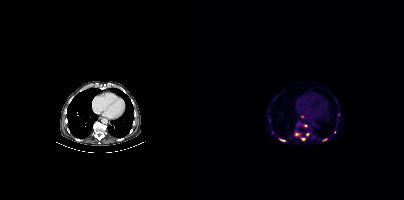
Coordinates are pixels of the whole 404×200 image, on the PET (right) panel. (showing 9 of 12 foci) PSMA-avid tumor lesion bounding boxes (x0,y0,x1,y1): [294,133,298,135], [322,138,327,141], [280,139,284,141]. Small PSMA-avid foci (2 to 4 PET voxels across) near (center x, center y): (303, 139), (306, 125), (338, 114), (297, 125), (307, 134), (302, 116).